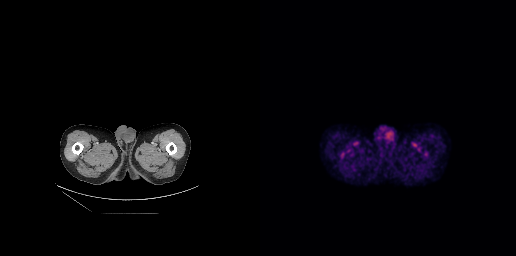
Findings: This slice has no annotated PSMA-avid lesion.
Technique: Left: CT. Right: PSMA PET, same axial level, 18F-PSMA tracer. PET matrix 256×256, 2.7 mm in-plane voxel size.